Left: CT. Right: PSMA PET, same axial level, 18F tracer. Acquired on Siemens Biograph mCT Flow 20. Slice position z = -1564 mm. PET matrix 200×200, 4.1 mm in-plane voxel size.
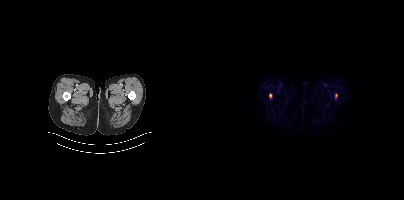
Coordinates are pixels of the whole 404×200 image, on the PET (right) panel. Small PSMA-avid foci (2 to 4 PET voxels across) near (center x, center y): (270, 95) (336, 95).